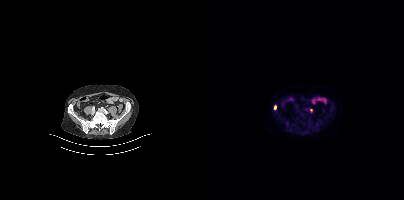
Findings: Coordinates are pixels of the whole 404×200 image, on the PET (right) panel. PSMA-avid tumor lesion bounding box (x0, y0)-(x1, y1): (274, 105)-(276, 109). Small PSMA-avid focus (2 to 4 PET voxels across) near (center x, center y): (311, 109).
Technique: Left: CT. Right: PSMA PET, same axial level, 18F tracer. slice position z = -802 mm. PET matrix 200×200, 4.1 mm in-plane voxel size.